Two-panel axial: CT | PSMA PET, 18F tracer. Slice position z = -1592 mm. PET matrix 200×200, 4.1 mm in-plane voxel size.
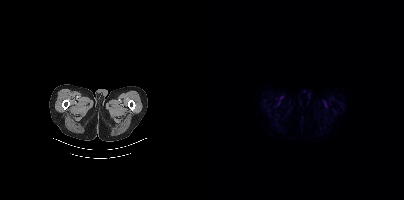
Negative for PSMA-avid disease on this slice.